modality: PSMA PET/CT | tracer: 18F-PSMA | view: axial
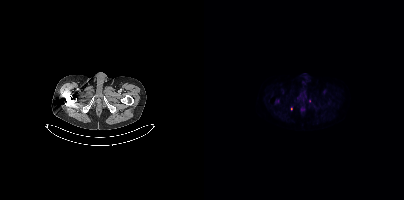
Coordinates are pixels of the whole 404×200 image, on the PET (right) panel. Small PSMA-avid foci (2 to 4 PET voxels across) near (center x, center y): (309, 100) | (291, 108) | (297, 97).